Two-panel axial: CT | PSMA PET, 18F-PSMA tracer. Slice position z = -1015 mm.
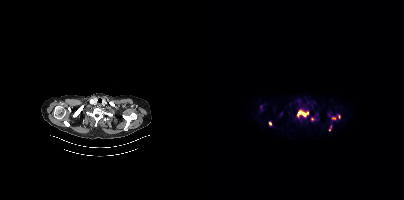
Coordinates are pixels of the whole 404×200 image, on the PET (right) panel. PSMA-avid tumor lesion bounding boxes:
| # | x0 | y0 | x1 | y1 |
|---|---|---|---|---|
| 1 | 297 | 110 | 308 | 117 |
Small PSMA-avid foci (2 to 4 PET voxels across) near (center x, center y): (333, 118); (270, 123); (339, 116); (312, 119); (329, 129).